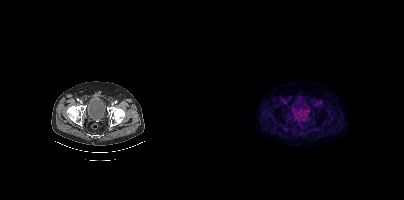
Findings: Negative for PSMA-avid disease on this slice.
- Two-panel axial: CT | PSMA PET, [18F]PSMA-1007 tracer
- acquired on Siemens Biograph mCT Flow 20
- slice position z = -418 mm